The head region is masked for de-identification. Two-panel axial: CT | PSMA PET, 18F-PSMA tracer. Acquired on Siemens Biograph mCT Flow 20. Slice position z = -476 mm.
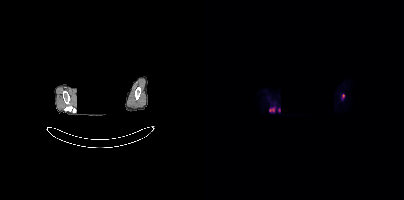
Coordinates are pixels of the whole 404×200 image, on the PET (right) panel. PSMA-avid tumor lesion bounding box (x0, y0)-(x1, y1): (270, 107)-(274, 111). Small PSMA-avid foci (2 to 4 PET voxels across) near (center x, center y): (343, 95); (279, 110).